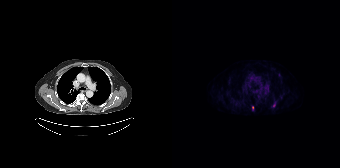
Left: CT. Right: PSMA PET, same axial level, [18F]PSMA-1007 tracer. PET matrix 168×168, 4.1 mm in-plane voxel size. Coordinates are pixels of the whole 340×168 image, on the PET (right) panel. Small PSMA-avid foci (2 to 4 PET voxels across) near (center x, center y): (274, 104); (252, 107).